Left: CT. Right: PSMA PET, same axial level, 18F tracer.
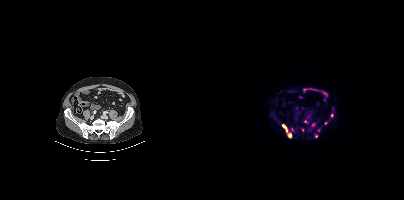
Coordinates are pixels of the whole 404×200 image, on the PET (right) panel. (showing 5 of 7 foci) PSMA-avid tumor lesion bounding box (x1, y1, x2, y2): x1=282 y1=124 x2=293 y2=137. Small PSMA-avid foci (2 to 4 PET voxels across) near (center x, center y): (316, 136); (331, 115); (305, 121); (325, 122).